- Two-panel axial: CT | PSMA PET, 68Ga tracer
- PET matrix 256×256, 2.7 mm in-plane voxel size
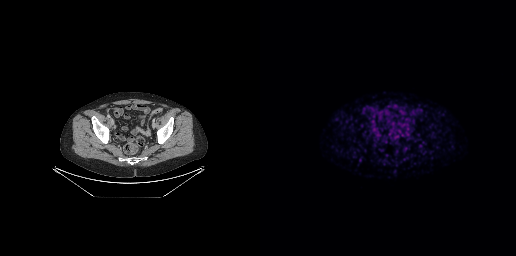
Findings: No tumor lesions annotated on this slice.